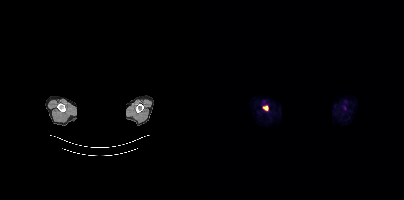
{"modality":"PSMA PET/CT","view":"axial","tracer":"18F","image_size":[404,200],"boxes_on":"pet_panel","coord_format":"x0,y0,x1,y1","redaction":"facial region redacted","lesion_bboxes":[[262,105,268,110]]}